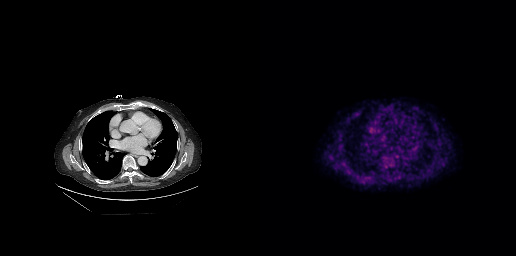
Technique: Left: CT. Right: PSMA PET, same axial level, 18F tracer. acquired on GE Discovery 690. slice position z = -251 mm. PET matrix 256×256, 2.7 mm in-plane voxel size.
Findings: No tumor lesions annotated on this slice.